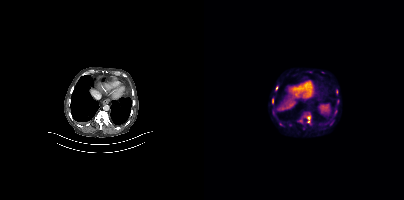
- Paired axial CT (left) and PSMA PET (right), [18F]PSMA-1007 tracer
- PET matrix 200×200, 4.1 mm in-plane voxel size
Findings: Coordinates are pixels of the whole 404×200 image, on the PET (right) panel. (showing 13 of 14 foci) PSMA-avid tumor lesion bounding boxes (x0,y0,x1,y1): [302,111,311,124], [272,108,276,115], [278,120,283,126], [336,89,338,95], [298,118,302,122], [276,85,278,90], [334,110,337,114], [272,98,273,103], [324,125,326,129]. Small PSMA-avid foci (2 to 4 PET voxels across) near (center x, center y): (338, 101), (304, 127), (331, 123), (280, 106).